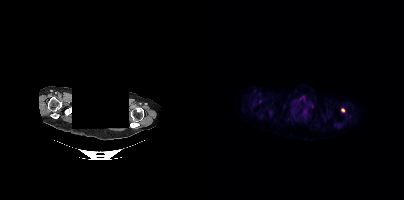
{"modality":"PSMA PET/CT","view":"axial","tracer":"18F","image_size":[404,200],"boxes_on":"pet_panel","coord_format":"x0,y0,x1,y1","redaction":"face masked with black rectangle","lesion_bboxes":[[341,108,344,112]]}